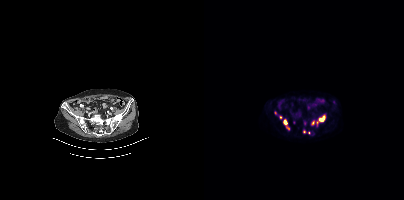
Coordinates are pixels of the whole 404×200 image, on the PET (right) panel. (showing 8 of 9 foci) PSMA-avid tumor lesion bounding boxes (x0,y0,x1,y1): [283,119,289,129], [319,115,325,121]. Small PSMA-avid foci (2 to 4 PET voxels across) near (center x, center y): (275, 112), (313, 123), (304, 131), (334, 102), (280, 117), (309, 132).
modality: PSMA PET/CT | tracer: 68Ga-PSMA | view: axial